modality: PSMA PET/CT | tracer: 18F-PSMA | view: axial | PET matrix: 200×200
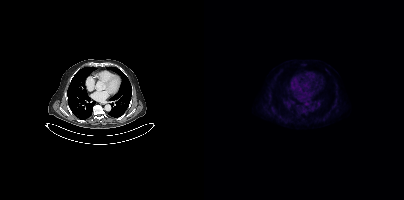
Negative for PSMA-avid disease on this slice.